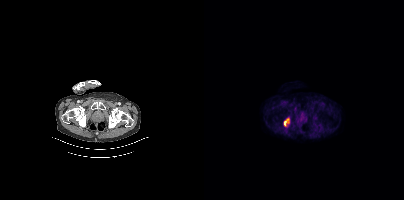
{"modality":"PSMA PET/CT","view":"axial","tracer":"18F-PSMA","image_size":[404,200],"boxes_on":"pet_panel","coord_format":"x0,y0,x1,y1","partial":true,"lesion_bboxes":[[283,118,289,126]]}